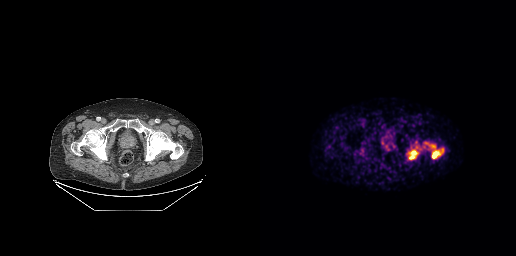
Coordinates are pixels of the whole 516×256 image, on the PET (right) panel. PSMA-avid tumor lesion bounding boxes (x0,y0,x1,y1): [409,150,417,159], [432,150,441,158]. Small PSMA-avid foci (2 to 4 PET voxels across) near (center x, center y): (433, 146), (442, 150). Left: CT. Right: PSMA PET, same axial level, 68Ga tracer. Slice position z = -810 mm. PET matrix 256×256, 2.7 mm in-plane voxel size.